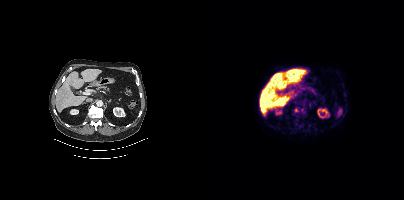
Coordinates are pixels of the whole 404×200 image, on the PET (right) panel. Small PSMA-avid focus (2 to 4 PET voxels across) near (center x, center y): (296, 109). Two-panel axial: CT | PSMA PET, 18F tracer. Acquired on Siemens Biograph mCT Flow 20.